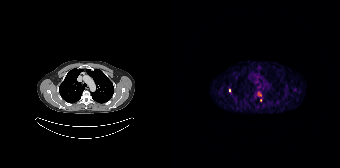
- Paired axial CT (left) and PSMA PET (right), [68Ga]Ga-PSMA-11 tracer
- slice 149 of 195
Findings: Coordinates are pixels of the whole 340×168 image, on the PET (right) panel. (showing 2 of 3 foci) Small PSMA-avid foci (2 to 4 PET voxels across) near (center x, center y): (229, 90); (258, 67).